Technique: Paired axial CT (left) and PSMA PET (right), [18F]PSMA-1007 tracer. PET matrix 200×200, 4.1 mm in-plane voxel size.
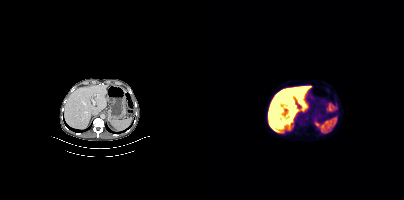
Findings: Coordinates are pixels of the whole 404×200 image, on the PET (right) panel. Small PSMA-avid focus (2 to 4 PET voxels across) near (center x, center y): (306, 109).